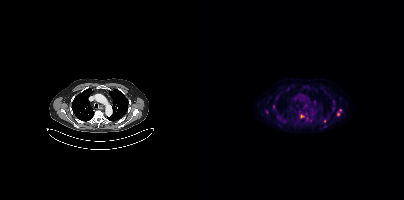
{"modality":"PSMA PET/CT","view":"axial","tracer":"18F-PSMA","image_size":[404,200],"boxes_on":"pet_panel","coord_format":"x0,y0,x1,y1","partial":true,"lesion_bboxes":[],"small_foci_centers":[[338,114],[266,111],[309,120],[301,116],[340,109]]}